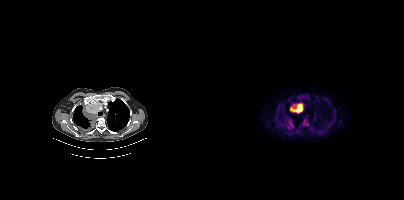
Coordinates are pixels of the whole 404×200 image, on the PET (right) panel. PSMA-avid tumor lesion bounding boxes (x0,y0,x1,y1): [290,103,302,112]; [285,120,293,127]; [302,119,308,125]; [299,95,304,97].